Two-panel axial: CT | PSMA PET, [18F]PSMA-1007 tracer. Acquired on Siemens Biograph mCT Flow 20. Slice 75 of 425.
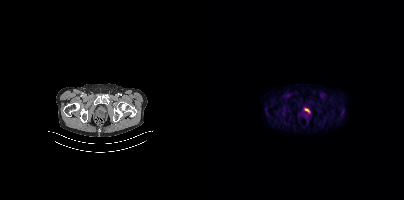
Coordinates are pixels of the whole 404×200 image, on the PET (right) panel. PSMA-avid tumor lesion bounding boxes:
| # | x0 | y0 | x1 | y1 |
|---|---|---|---|---|
| 1 | 304 | 108 | 309 | 112 |